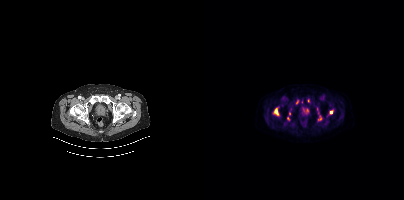
{"image_size":[404,200],"boxes_on":"pet_panel","coord_format":"x0,y0,x1,y1","partial":true,"lesion_bboxes":[[273,108,279,115],[329,110,331,114],[317,107,318,111]],"small_foci_centers":[[307,110],[308,100],[297,101],[289,113],[318,120],[288,118]],"modality":"PSMA PET/CT","view":"axial","tracer":"18F"}